- Two-panel axial: CT | PSMA PET, 18F tracer
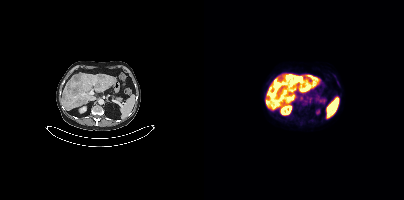
Findings: Coordinates are pixels of the whole 404×200 image, on the PET (right) panel. PSMA-avid tumor lesion bounding boxes (x1, y1, x2, y2): x1=273 y1=82 x2=280 y2=89; x1=300 y1=83 x2=306 y2=89; x1=296 y1=77 x2=303 y2=81; x1=300 y1=96 x2=303 y2=100. Small PSMA-avid focus (2 to 4 PET voxels across) near (center x, center y): (310, 98).